Paired axial CT (left) and PSMA PET (right), [18F]PSMA-1007 tracer. Slice position z = -984 mm. PET matrix 200×200, 4.1 mm in-plane voxel size.
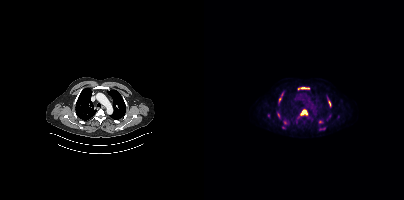
Coordinates are pixels of the whole 404×200 image, on the PET (right) panel. (showing 7 of 10 foci) PSMA-avid tumor lesion bounding boxes (x1, y1, x2, y2): x1=301 y1=110 x2=306 y2=114 / x1=328 y1=101 x2=331 y2=106 / x1=279 y1=97 x2=281 y2=101 / x1=301 y1=87 x2=306 y2=88. Small PSMA-avid foci (2 to 4 PET voxels across) near (center x, center y): (320, 121) / (322, 128) / (278, 115).